Left: CT. Right: PSMA PET, same axial level, 18F tracer. Acquired on Siemens Biograph mCT Flow 20.
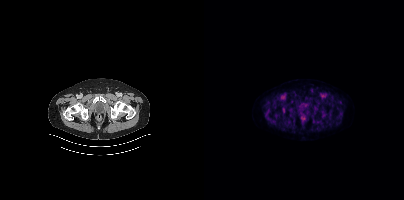
This slice has no annotated PSMA-avid lesion.